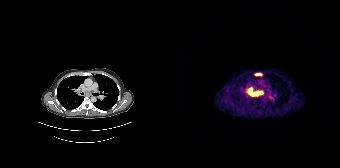
{"modality":"PSMA PET/CT","view":"axial","tracer":"[68Ga]Ga-PSMA-11","image_size":[340,168],"boxes_on":"pet_panel","coord_format":"x0,y0,x1,y1","lesion_bboxes":[[246,87,263,96],[254,72,262,76]]}